Left: CT. Right: PSMA PET, same axial level, [18F]PSMA-1007 tracer.
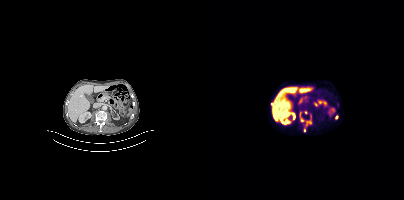
Coordinates are pixels of the whole 404×200 image, on the PET (right) panel. PSMA-avid tumor lesion bounding boxes (x0,y0,x1,y1): [303,113,312,132], [299,111,307,121]. Small PSMA-avid focus (2 to 4 PET voxels across) near (center x, center y): (336, 117).